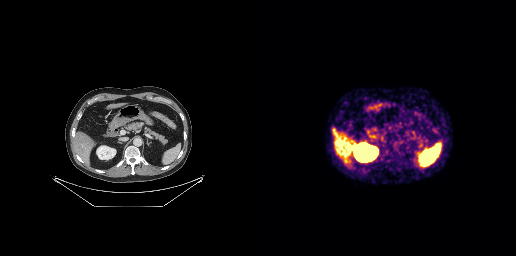
This slice has no annotated PSMA-avid lesion. Two-panel axial: CT | PSMA PET, 68Ga-PSMA tracer. Acquired on GE Discovery 690. Slice position z = -606 mm. PET matrix 256×256, 2.7 mm in-plane voxel size.